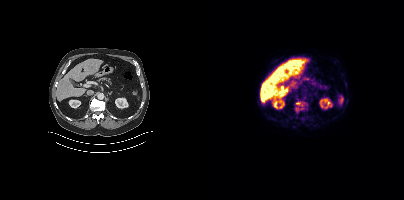
Left: CT. Right: PSMA PET, same axial level, 18F-PSMA tracer. Coordinates are pixels of the whole 404×200 image, on the PET (right) panel. (showing 2 of 3 foci) PSMA-avid tumor lesion bounding box (x0,y0,x1,y1): [296,102,302,106]. Small PSMA-avid focus (2 to 4 PET voxels across) near (center x, center y): (297, 109).